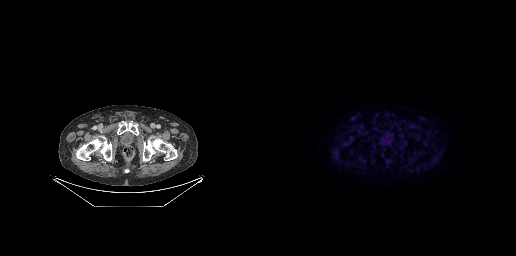
modality: PSMA PET/CT | tracer: [18F]PSMA-1007 | view: axial | PET matrix: 256×256
No PSMA-avid tumor lesions on this slice.